Two-panel axial: CT | PSMA PET, [18F]PSMA-1007 tracer. Acquired on Siemens Biograph mCT Flow 20. Slice position z = -290 mm. PET matrix 200×200, 4.1 mm in-plane voxel size.
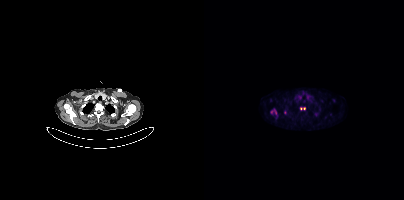
Coordinates are pixels of the whole 404×200 image, on the PET (right) panel. PSMA-avid tumor lesion bounding box (x0, y0)-(x1, y1): (270, 109)-(276, 114). Small PSMA-avid foci (2 to 4 PET voxels across) near (center x, center y): (300, 108); (304, 108).